modality: PSMA PET/CT | tracer: 18F | view: axial
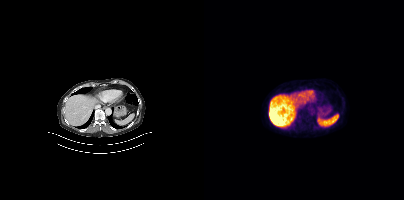
No PSMA-avid tumor lesions on this slice.